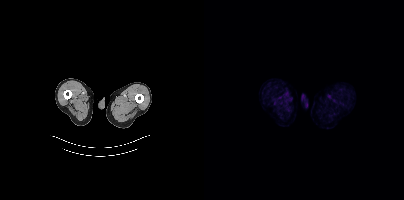
Findings: No tumor lesions annotated on this slice.
Technique: Paired axial CT (left) and PSMA PET (right), 18F tracer.